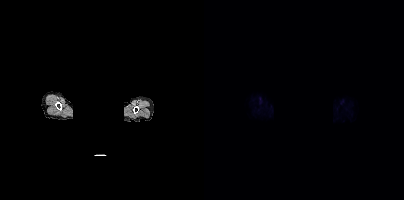
This slice has no annotated PSMA-avid lesion.
Facial anatomy redacted by setting a rectangular region of the head to black.